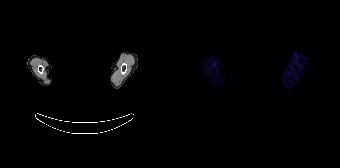
Face de-identified by blanking a block of the head. Paired axial CT (left) and PSMA PET (right), 68Ga tracer. Acquired on Siemens Biograph 64-4R TruePoint. Slice 152 of 165. PET matrix 168×168, 4.1 mm in-plane voxel size. This slice has no annotated PSMA-avid lesion.